modality: PSMA PET/CT | tracer: 18F | view: axial | PET matrix: 200×200 | redaction: rectangular block over head set to black
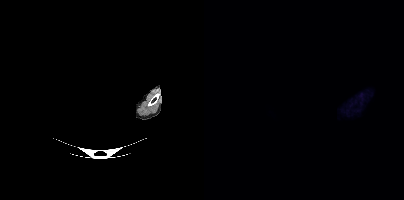
Negative for PSMA-avid disease on this slice.